Technique: Paired axial CT (left) and PSMA PET (right), 18F-PSMA tracer. slice position z = -626 mm. PET matrix 200×200, 4.1 mm in-plane voxel size.
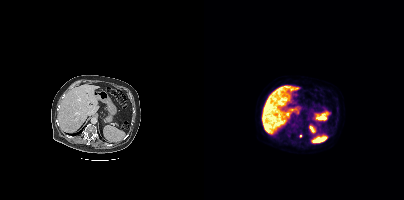
Findings: Coordinates are pixels of the whole 404×200 image, on the PET (right) panel. Small PSMA-avid focus (2 to 4 PET voxels across) near (center x, center y): (300, 136).